modality: PSMA PET/CT | tracer: [18F]PSMA-1007 | view: axial | PET matrix: 200×200
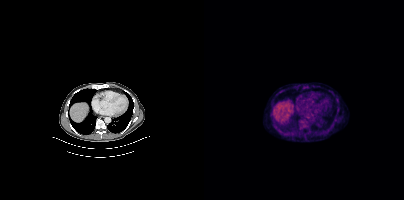
Coordinates are pixels of the whole 404×200 image, on the PET (right) panel. PSMA-avid tumor lesion bounding box (x0,y0,x1,y1): [302,124,306,128]. Small PSMA-avid focus (2 to 4 PET voxels across) near (center x, center y): (300, 120).